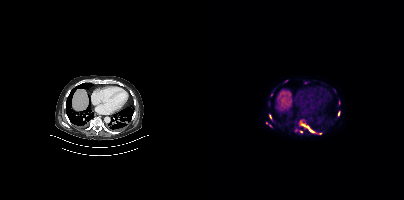
Paired axial CT (left) and PSMA PET (right), 18F tracer. Acquired on Siemens Biograph mCT Flow 20. PET matrix 200×200, 4.1 mm in-plane voxel size.
Coordinates are pixels of the whole 404×200 image, on the PET (right) panel. PSMA-avid tumor lesion bounding boxes (partial; 2 more foci not listed):
| # | x0 | y0 | x1 | y1 |
|---|---|---|---|---|
| 1 | 299 | 119 | 321 | 134 |
| 2 | 338 | 111 | 340 | 116 |
Small PSMA-avid foci (2 to 4 PET voxels across) near (center x, center y): (300, 131); (270, 116); (296, 130).